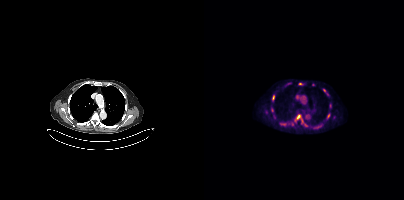
Coordinates are pixels of the whole 404×200 image, on the PET (right) panel. PSMA-avid tumor lesion bounding boxes (partial; 2 more foci not listed):
| # | x0 | y0 | x1 | y1 |
|---|---|---|---|---|
| 1 | 281 | 122 | 289 | 125 |
| 2 | 295 | 114 | 300 | 120 |
| 3 | 272 | 95 | 274 | 101 |
| 4 | 271 | 108 | 273 | 112 |
Small PSMA-avid foci (2 to 4 PET voxels across) near (center x, center y): (324, 90); (328, 115); (301, 83); (306, 125).
Left: CT. Right: PSMA PET, same axial level, 18F-PSMA tracer. Slice position z = -490 mm. PET matrix 200×200, 4.1 mm in-plane voxel size.